Paired axial CT (left) and PSMA PET (right), 18F tracer. Slice position z = -910 mm. PET matrix 200×200, 4.1 mm in-plane voxel size.
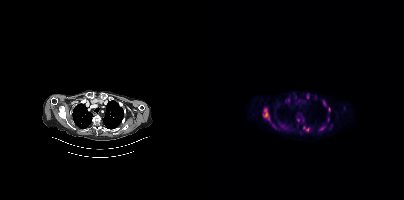
Coordinates are pixels of the whole 404×200 image, on the PET (right) panel. PSMA-avid tumor lesion bounding boxes (partial; 1 more focus not listed):
| # | x0 | y0 | x1 | y1 |
|---|---|---|---|---|
| 1 | 263 | 108 | 269 | 120 |
| 2 | 303 | 126 | 309 | 131 |
| 3 | 319 | 126 | 325 | 131 |
| 4 | 285 | 99 | 289 | 102 |
| 5 | 327 | 117 | 329 | 121 |
| 6 | 307 | 94 | 308 | 98 |
| 7 | 323 | 100 | 325 | 104 |
Small PSMA-avid foci (2 to 4 PET voxels across) near (center x, center y): (298, 119); (329, 109).